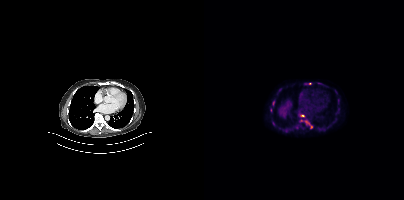
Coordinates are pixels of the whole 404×200 image, on the PET (right) panel. (showing 6 of 8 foci) PSMA-avid tumor lesion bounding boxes (x1, y1, x2, y2): x1=301 y1=120 x2=310 y2=125 | x1=273 y1=100 x2=274 y2=104. Small PSMA-avid foci (2 to 4 PET voxels across) near (center x, center y): (302, 116) | (310, 83) | (273, 123) | (311, 126).